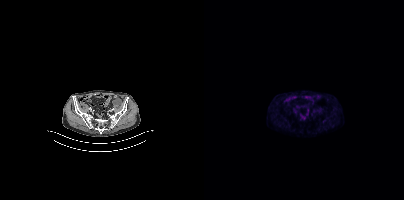
modality: PSMA PET/CT | tracer: 18F | view: axial | PET matrix: 200×200
This slice has no annotated PSMA-avid lesion.